Paired axial CT (left) and PSMA PET (right), 18F tracer. Slice position z = 220 mm. PET matrix 200×200, 4.1 mm in-plane voxel size.
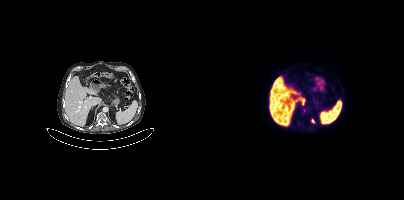
Coordinates are pixels of the whole 404×200 image, on the PET (right) panel. PSMA-avid tumor lesion bounding box (x0,y0,x1,y1): [311,119,314,123]. Small PSMA-avid focus (2 to 4 PET voxels across) near (center x, center y): (304, 110).